Two-panel axial: CT | PSMA PET, 18F-PSMA tracer. Slice 148 of 454.
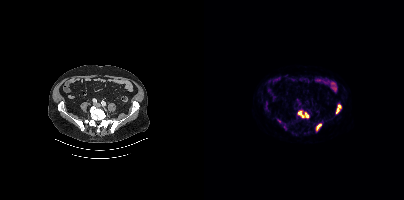
Coordinates are pixels of the whole 404×200 image, on the PET (right) panel. PSMA-avid tumor lesion bounding boxes (x0,y0,x1,y1): [336,104,341,113], [316,124,320,130], [298,111,303,117], [305,113,308,118].